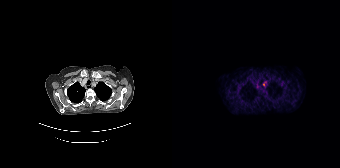
Coordinates are pixels of the whole 340×168 image, on the PET (right) panel. PSMA-avid tumor lesion bounding box (x1, y1, x2, y2): x1=263 y1=82 x2=266 y2=86.
modality: PSMA PET/CT | tracer: [68Ga]Ga-PSMA-11 | view: axial